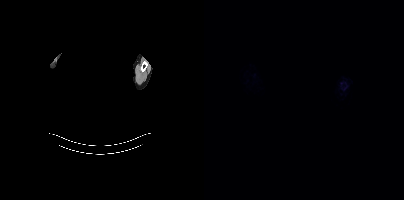
Face de-identified by blanking a block of the head. Left: CT. Right: PSMA PET, same axial level, [18F]PSMA-1007 tracer. Acquired on Siemens Biograph mCT Flow 20. Slice position z = -875 mm. No tumor lesions annotated on this slice.